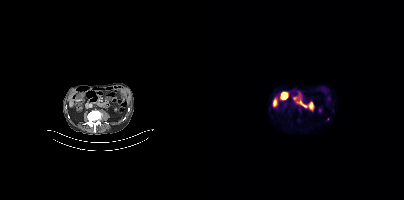
Coordinates are pixels of the whole 404×200 image, on the PET (right) panel. Small PSMA-avid focus (2 to 4 PET voxels across) near (center x, center y): (327, 119).